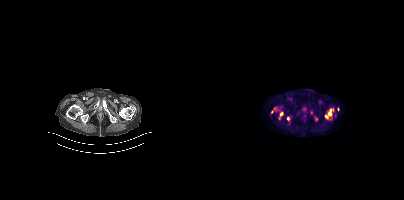
Technique: Two-panel axial: CT | PSMA PET, [18F]PSMA-1007 tracer. PET matrix 200×200, 4.1 mm in-plane voxel size.
Findings: Coordinates are pixels of the whole 404×200 image, on the PET (right) panel. (showing 1 of 2 foci) Small PSMA-avid focus (2 to 4 PET voxels across) near (center x, center y): (281, 113).